modality: PSMA PET/CT | tracer: 18F-PSMA | view: axial | PET matrix: 256×256
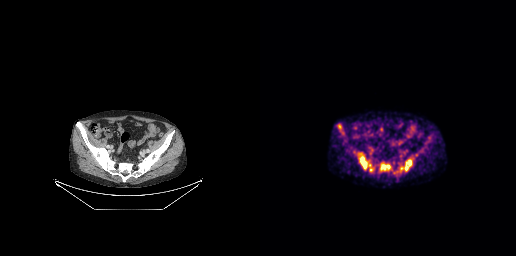
Coordinates are pixels of the whole 516×256 image, on the PET (right) panel. PSMA-avid tumor lesion bounding boxes (x0,y0,x1,y1): [359,153,372,171]; [401,158,412,171]; [380,163,390,170]; [337,124,344,134].